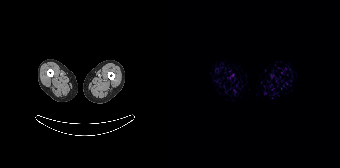
Findings: This slice has no annotated PSMA-avid lesion.
- Left: CT. Right: PSMA PET, same axial level, 18F-PSMA tracer